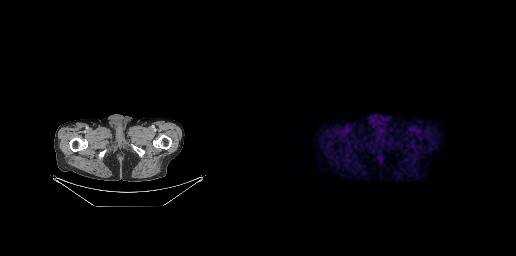
No tumor lesions annotated on this slice.
modality: PSMA PET/CT | tracer: [18F]PSMA-1007 | view: axial | PET matrix: 256×256